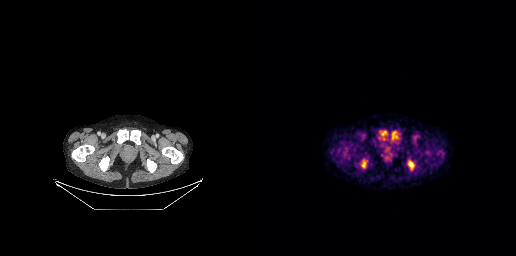
{"image_size":[516,256],"boxes_on":"pet_panel","coord_format":"x0,y0,x1,y1","lesion_bboxes":[[361,161,367,168],[408,160,414,165],[391,135,392,140]],"modality":"PSMA PET/CT","view":"axial","tracer":"18F"}